A rectangular block over the head has been blanked out for de-identification.
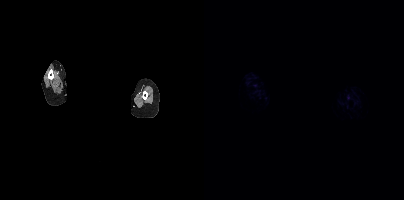
No tumor lesions annotated on this slice.